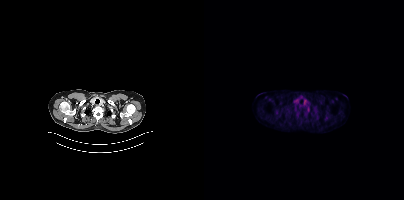
- Paired axial CT (left) and PSMA PET (right), [18F]PSMA-1007 tracer
- slice 338 of 409
- PET matrix 200×200, 4.1 mm in-plane voxel size
Findings: Coordinates are pixels of the whole 404×200 image, on the PET (right) panel. Small PSMA-avid focus (2 to 4 PET voxels across) near (center x, center y): (276, 113).